redaction: head region blanked (face removed) | modality: PSMA PET/CT | tracer: 18F | view: axial
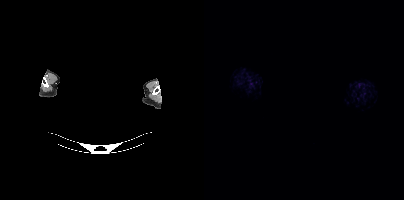
This slice has no annotated PSMA-avid lesion.